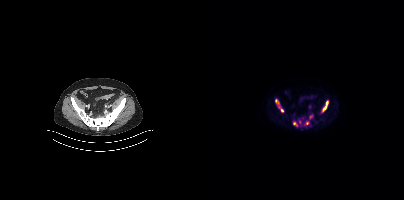
{"modality":"PSMA PET/CT","view":"axial","tracer":"18F-PSMA","image_size":[404,200],"boxes_on":"pet_panel","coord_format":"x0,y0,x1,y1","partial":true,"lesion_bboxes":[[321,100,328,112],[275,99,280,108],[309,114,313,119],[293,122,297,126],[305,121,309,124],[281,108,283,112]],"small_foci_centers":[[300,121],[309,106]]}